Technique: Two-panel axial: CT | PSMA PET, [18F]PSMA-1007 tracer. slice 233 of 435. PET matrix 200×200, 4.1 mm in-plane voxel size.
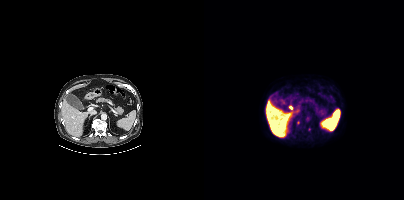
Findings: Coordinates are pixels of the whole 404×200 image, on the PET (right) panel. Small PSMA-avid foci (2 to 4 PET voxels across) near (center x, center y): (309, 129), (298, 122).